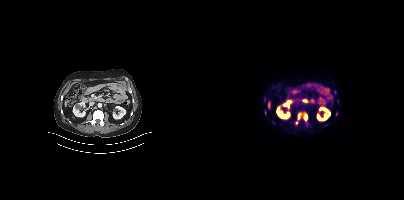
Findings: Coordinates are pixels of the whole 404×200 image, on the PET (right) panel. (showing 3 of 4 foci) PSMA-avid tumor lesion bounding boxes (x1, y1, x2, y2): x1=303 y1=113 x2=307 y2=120 / x1=298 y1=113 x2=300 y2=119. Small PSMA-avid focus (2 to 4 PET voxels across) near (center x, center y): (296, 123).
Technique: Paired axial CT (left) and PSMA PET (right), 18F tracer. slice position z = -1236 mm.